- Two-panel axial: CT | PSMA PET, [18F]PSMA-1007 tracer
- PET matrix 200×200, 4.1 mm in-plane voxel size
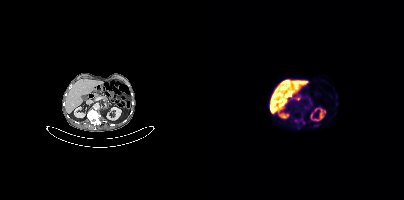
Findings: No tumor lesions annotated on this slice.